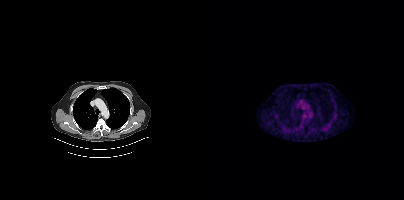
- Left: CT. Right: PSMA PET, same axial level, [18F]PSMA-1007 tracer
Findings: No PSMA-avid tumor lesions on this slice.